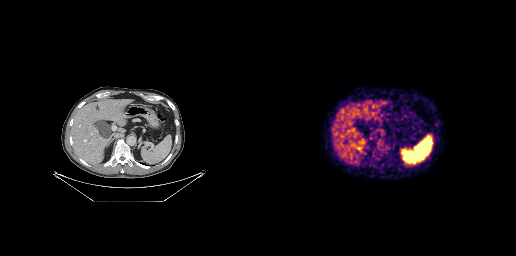
Technique: Two-panel axial: CT | PSMA PET, 18F tracer. acquired on GE Discovery 690.
Findings: No tumor lesions annotated on this slice.